Two-panel axial: CT | PSMA PET, [18F]PSMA-1007 tracer. Slice 123 of 963. PET matrix 200×200, 4.1 mm in-plane voxel size.
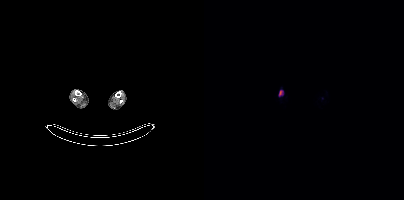
Coordinates are pixels of the whole 404×200 image, on the PET (right) panel. PSMA-avid tumor lesion bounding box (x0,y0,x1,y1): [279,90,282,95].